- Two-panel axial: CT | PSMA PET, 18F-PSMA tracer
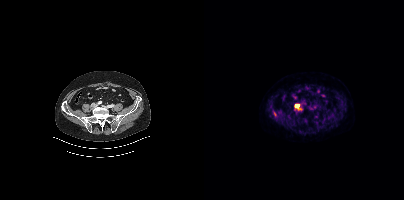
Findings: Coordinates are pixels of the whole 404×200 image, on the PET (right) panel. PSMA-avid tumor lesion bounding box (x0,y0,x1,y1): [295,104,299,107].